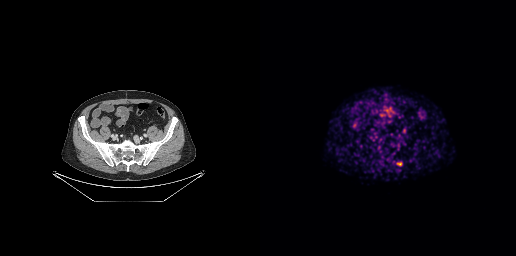
Coordinates are pixels of the whole 516×256 image, on the PET (right) panel. Small PSMA-avid focus (2 to 4 PET voxels across) near (center x, center y): (399, 163).